Two-panel axial: CT | PSMA PET, 68Ga-PSMA tracer.
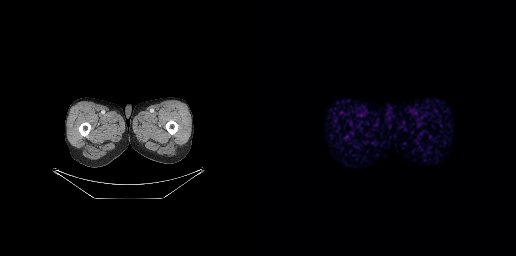
Negative for PSMA-avid disease on this slice.